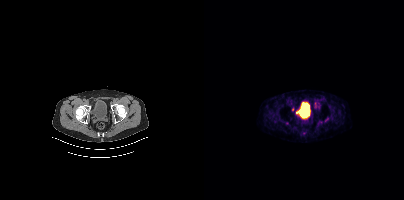
{"modality":"PSMA PET/CT","view":"axial","tracer":"68Ga","image_size":[404,200],"boxes_on":"pet_panel","coord_format":"x0,y0,x1,y1","lesion_bboxes":[],"small_foci_centers":[[292,109],[287,123]]}